modality: PSMA PET/CT | tracer: 68Ga | view: axial | de-identification: privacy mask over head
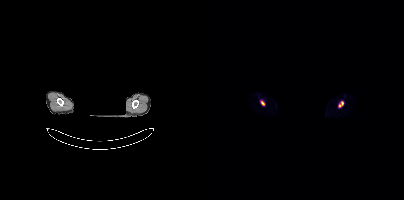
Coordinates are pixels of the whole 404×200 image, on the PET (right) panel. PSMA-avid tumor lesion bounding box (x1, y1, x2, y2): x1=339 y1=101 x2=343 y2=106. Small PSMA-avid focus (2 to 4 PET voxels across) near (center x, center y): (262, 102).